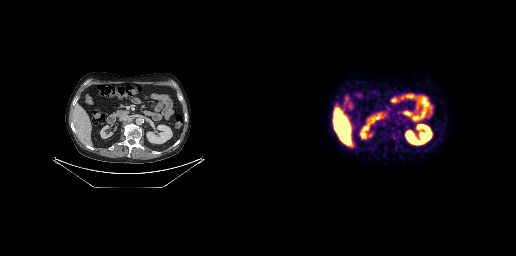
{"modality":"PSMA PET/CT","view":"axial","tracer":"18F-PSMA","image_size":[516,256],"boxes_on":"pet_panel","coord_format":"x0,y0,x1,y1","lesion_bboxes":[[392,134,395,139]]}